Paired axial CT (left) and PSMA PET (right), [18F]PSMA-1007 tracer. Slice position z = -740 mm.
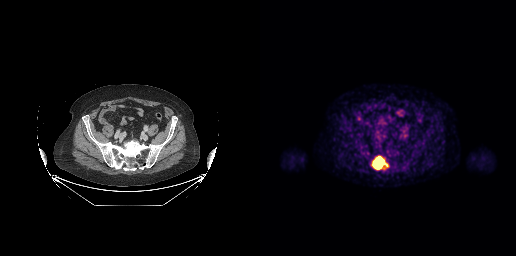
Coordinates are pixels of the whole 516×256 image, on the PET (right) panel. PSMA-avid tumor lesion bounding boxes:
| # | x0 | y0 | x1 | y1 |
|---|---|---|---|---|
| 1 | 372 | 156 | 388 | 169 |